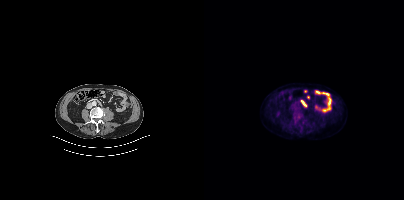
Findings: This slice has no annotated PSMA-avid lesion.
Technique: Two-panel axial: CT | PSMA PET, 18F tracer. slice 178 of 442. PET matrix 200×200, 4.1 mm in-plane voxel size.